modality: PSMA PET/CT | tracer: 18F-PSMA | view: axial | PET matrix: 200×200
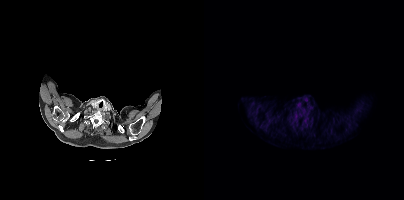
Negative for PSMA-avid disease on this slice.